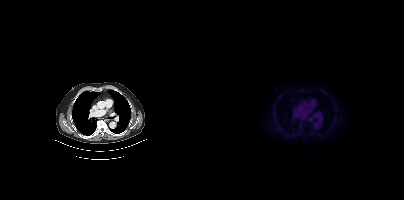
- Paired axial CT (left) and PSMA PET (right), 18F tracer
- PET matrix 200×200, 4.1 mm in-plane voxel size
Findings: Coordinates are pixels of the whole 404×200 image, on the PET (right) panel. Small PSMA-avid focus (2 to 4 PET voxels across) near (center x, center y): (309, 119).